modality: PSMA PET/CT | tracer: 18F | view: axial | PET matrix: 200×200
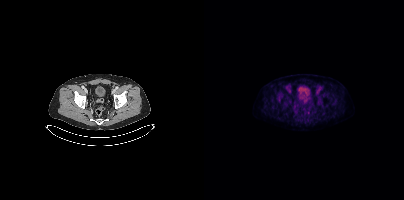
Coordinates are pixels of the whole 404×200 image, on the PET (right) panel. Small PSMA-avid focus (2 to 4 PET voxels across) near (center x, center y): (308, 112).